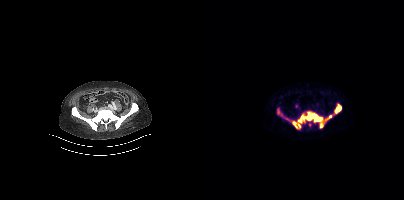
Coordinates are pixels of the whole 404×200 image, on the PET (right) panel. PSMA-avid tumor lesion bounding boxes (x0, y0)-(x1, y1): (290, 111)-(332, 129) | (334, 103)-(341, 113) | (276, 109)-(282, 116) | (283, 116)-(288, 120). Small PSMA-avid focus (2 to 4 PET voxels across) near (center x, center y): (309, 124).